- Left: CT. Right: PSMA PET, same axial level, [18F]PSMA-1007 tracer
- slice position z = -758 mm
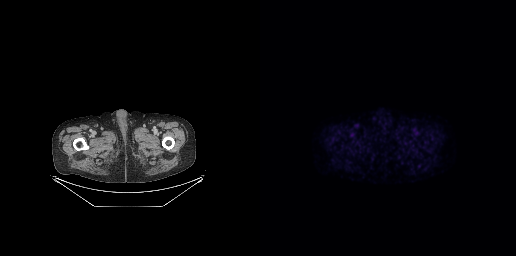
Findings: This slice has no annotated PSMA-avid lesion.